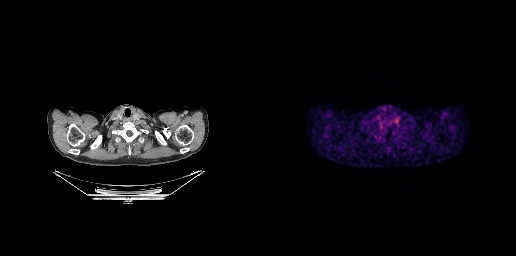
No PSMA-avid tumor lesions on this slice.